De-identified by setting a box covering the face to black before release.
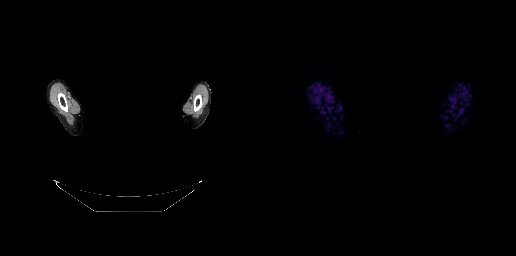
This slice has no annotated PSMA-avid lesion.